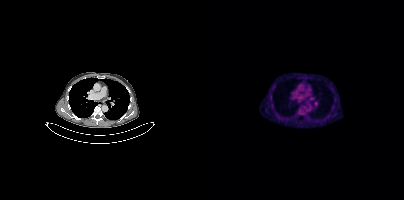
modality: PSMA PET/CT | tracer: 18F | view: axial | PET matrix: 200×200
No PSMA-avid tumor lesions on this slice.